- Paired axial CT (left) and PSMA PET (right), [18F]PSMA-1007 tracer
- acquired on Siemens Biograph mCT Flow 20
- slice 361 of 435
- PET matrix 200×200, 4.1 mm in-plane voxel size
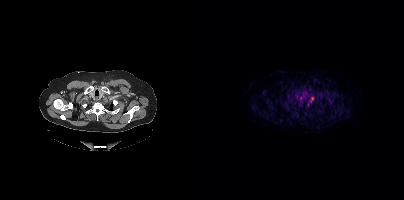
Findings: Coordinates are pixels of the whole 404×200 image, on the PET (right) panel. Small PSMA-avid focus (2 to 4 PET voxels across) near (center x, center y): (331, 99).